modality: PSMA PET/CT | tracer: 18F-PSMA | view: axial
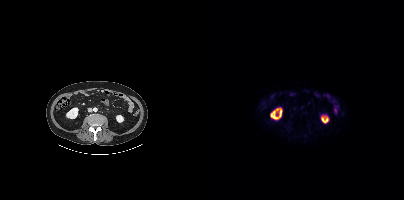
This slice has no annotated PSMA-avid lesion.